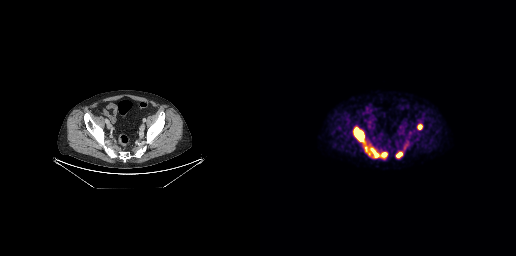
Findings: Coordinates are pixels of the whole 516×256 image, on the PET (right) panel. PSMA-avid tumor lesion bounding boxes (x0, y0)-(x1, y1): (353, 127)-(387, 158); (396, 151)-(402, 158); (418, 124)-(422, 129).
- Paired axial CT (left) and PSMA PET (right), 18F tracer
- acquired on GE Discovery 690
- slice position z = -580 mm
- PET matrix 256×256, 2.7 mm in-plane voxel size